- Paired axial CT (left) and PSMA PET (right), [18F]PSMA-1007 tracer
- acquired on GE Discovery 690
- PET matrix 256×256, 2.7 mm in-plane voxel size
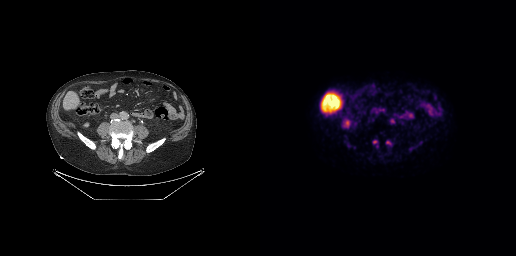
Findings: Coordinates are pixels of the whole 516×256 image, on the PET (right) panel. PSMA-avid tumor lesion bounding box (x0,y0,x1,y1): [386,141,390,144]. Small PSMA-avid foci (2 to 4 PET voxels across) near (center x, center y): (374, 141) (391, 121).